Two-panel axial: CT | PSMA PET, 18F tracer. Slice 390 of 464. PET matrix 200×200, 4.1 mm in-plane voxel size.
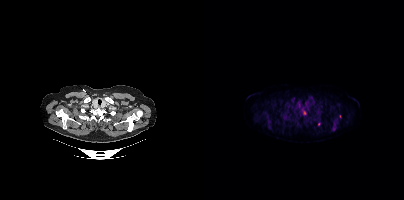
Coordinates are pixels of the whole 404×200 image, on the PET (right) panel. (showing 4 of 5 foci) PSMA-avid tumor lesion bounding boxes (x1, y1, x2, y2): x1=331 y1=119 x2=338 y2=131 | x1=301 y1=109 x2=306 y2=115. Small PSMA-avid foci (2 to 4 PET voxels across) near (center x, center y): (296, 118) | (319, 124).